Left: CT. Right: PSMA PET, same axial level, 18F-PSMA tracer. Slice 32 of 413.
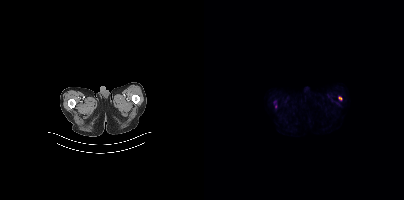
Coordinates are pixels of the whole 404×200 image, on the PET (right) panel. (showing 1 of 2 foci) Small PSMA-avid focus (2 to 4 PET voxels across) near (center x, center y): (340, 98).